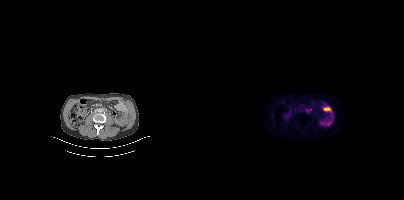
Paired axial CT (left) and PSMA PET (right), [18F]PSMA-1007 tracer. Slice position z = -1372 mm. PET matrix 200×200, 4.1 mm in-plane voxel size.
Coordinates are pixels of the whole 404×200 image, on the PET (right) panel. PSMA-avid tumor lesion bounding boxes:
| # | x0 | y0 | x1 | y1 |
|---|---|---|---|---|
| 1 | 305 | 108 | 311 | 112 |